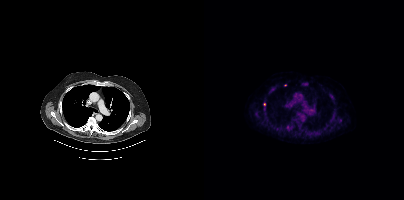
Coordinates are pixels of the whole 404×200 image, on the PET (right) panel. (showing 3 of 5 foci) PSMA-avid tumor lesion bounding boxes (x1, y1, x2, y2): x1=286 y1=125 x2=290 y2=129 / x1=265 y1=117 x2=267 y2=121. Small PSMA-avid focus (2 to 4 PET voxels across) near (center x, center y): (264, 104).